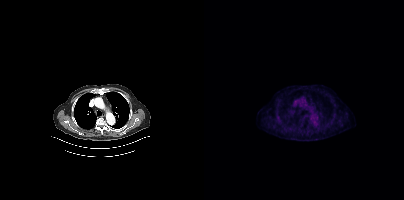
Technique: Two-panel axial: CT | PSMA PET, [18F]PSMA-1007 tracer. PET matrix 200×200, 4.1 mm in-plane voxel size.
Findings: No tumor lesions annotated on this slice.